Technique: Paired axial CT (left) and PSMA PET (right), 18F tracer. acquired on Siemens Biograph mCT Flow 20.
Note: Any black rectangle over the head is a privacy mask, not anatomy.
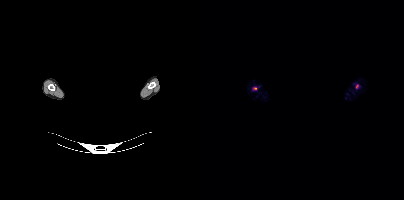
Findings: Coordinates are pixels of the whole 404×200 image, on the PET (right) panel. PSMA-avid tumor lesion bounding boxes (x0, y0)-(x1, y1): (252, 87)-(257, 90) | (355, 84)-(359, 88).